Technique: Paired axial CT (left) and PSMA PET (right), [18F]PSMA-1007 tracer.
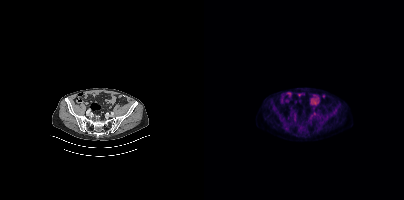
Findings: Coordinates are pixels of the whole 404×200 image, on the PET (right) panel. Small PSMA-avid focus (2 to 4 PET voxels across) near (center x, center y): (314, 114).